Two-panel axial: CT | PSMA PET, [18F]PSMA-1007 tracer. PET matrix 200×200, 4.1 mm in-plane voxel size.
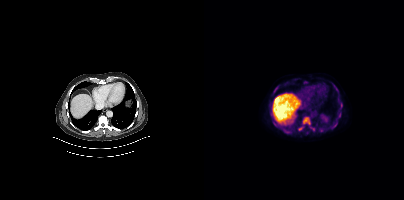
Coordinates are pixels of the whole 404×200 image, on the PET (right) panel. (showing 8 of 9 foci) PSMA-avid tumor lesion bounding boxes (x1, y1, x2, y2): x1=303 y1=117 x2=310 y2=124; x1=331 y1=122 x2=337 y2=128; x1=311 y1=127 x2=315 y2=131; x1=273 y1=87 x2=277 y2=94; x1=338 y1=112 x2=341 y2=117; x1=340 y1=102 x2=342 y2=106. Small PSMA-avid foci (2 to 4 PET voxels across) near (center x, center y): (286, 131); (300, 129).